- Paired axial CT (left) and PSMA PET (right), 18F tracer
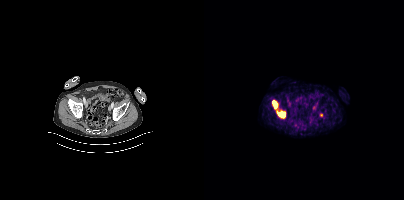
Findings: Coordinates are pixels of the whole 404×200 image, on the PET (right) panel. PSMA-avid tumor lesion bounding box (x1, y1, x2, y2): x1=272 y1=100 x2=285 y2=118.